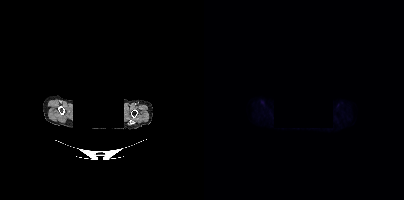
No tumor lesions annotated on this slice.
The face region was removed for patient privacy by blanking a rectangle over the head.